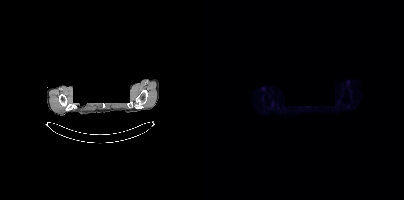
{"modality":"PSMA PET/CT","view":"axial","tracer":"[18F]PSMA-1007","image_size":[404,200],"boxes_on":"pet_panel","coord_format":"x0,y0,x1,y1","deidentification":"head region blacked out before release","psma_avid_lesions":false}